Two-panel axial: CT | PSMA PET, 18F-PSMA tracer. Acquired on Siemens Biograph mCT Flow 20. Slice 273 of 413. PET matrix 200×200, 4.1 mm in-plane voxel size.
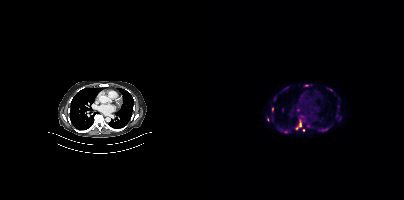
Coordinates are pixels of the whole 404×200 image, on the PET (right) panel. PSMA-avid tumor lesion bounding boxes (partial; 1 more focus not listed):
| # | x0 | y0 | x1 | y1 |
|---|---|---|---|---|
| 1 | 295 | 121 | 301 | 129 |
| 2 | 322 | 127 | 328 | 131 |
| 3 | 282 | 129 | 288 | 133 |
Small PSMA-avid foci (2 to 4 PET voxels across) near (center x, center y): (306, 85); (331, 89); (272, 108); (303, 130); (268, 120); (274, 98).